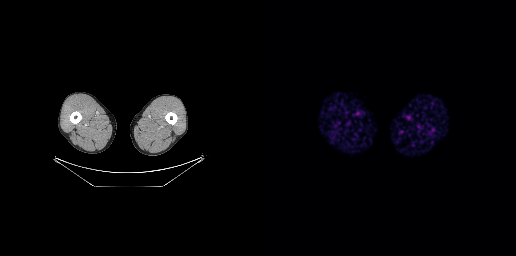
Paired axial CT (left) and PSMA PET (right), [68Ga]Ga-PSMA-11 tracer. Acquired on GE Discovery 690. Slice position z = -1044 mm. PET matrix 256×256, 2.7 mm in-plane voxel size. Negative for PSMA-avid disease on this slice.